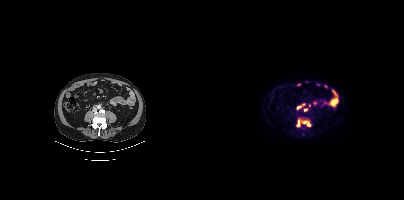
{"modality":"PSMA PET/CT","view":"axial","tracer":"18F","image_size":[404,200],"boxes_on":"pet_panel","coord_format":"x0,y0,x1,y1","lesion_bboxes":[[296,119,310,126],[297,103,305,109]],"small_foci_centers":[[305,109],[309,105]]}